Two-panel axial: CT | PSMA PET, 18F tracer. Acquired on Siemens Biograph mCT Flow 20. PET matrix 200×200, 4.1 mm in-plane voxel size.
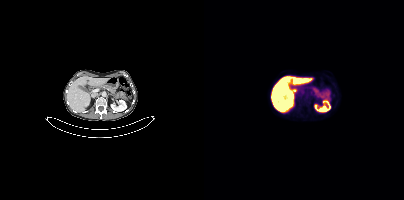
Negative for PSMA-avid disease on this slice.